Two-panel axial: CT | PSMA PET, [18F]PSMA-1007 tracer. PET matrix 200×200, 4.1 mm in-plane voxel size.
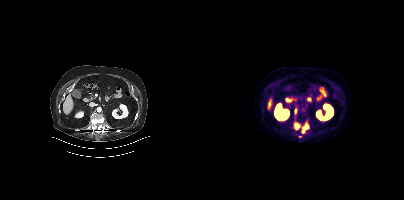
Coordinates are pixels of the whole 404×200 image, on the PET (right) panel. PSMA-avid tumor lesion bounding boxes (partial; 1 more focus not listed):
| # | x0 | y0 | x1 | y1 |
|---|---|---|---|---|
| 1 | 294 | 123 | 299 | 129 |
| 2 | 303 | 126 | 307 | 128 |
Small PSMA-avid foci (2 to 4 PET voxels across) near (center x, center y): (295, 111); (300, 136).